Left: CT. Right: PSMA PET, same axial level, 68Ga tracer.
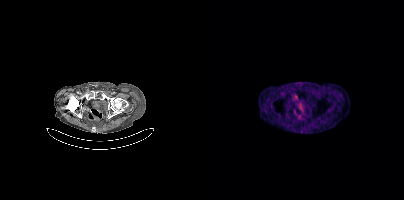
Coordinates are pixels of the whole 404×200 image, on the PET (right) panel. PSMA-avid tumor lesion bounding boxes (x0, y0)-(x1, y1): (294, 95)-(298, 100) | (299, 105)-(302, 110).